modality: PSMA PET/CT | tracer: [18F]PSMA-1007 | view: axial | PET matrix: 200×200
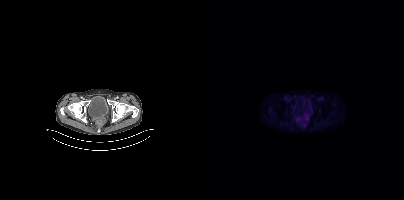
Coordinates are pixels of the whole 404×200 image, on the PET (right) panel. (showing 2 of 4 foci) Small PSMA-avid foci (2 to 4 PET voxels across) near (center x, center y): (297, 119); (304, 125).